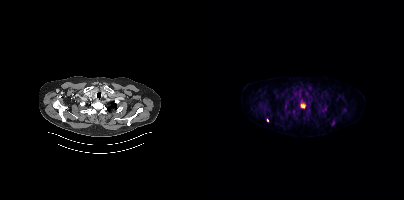
Coordinates are pixels of the whole 404×200 image, on the PET (right) panel. (showing 9 of 11 foci) PSMA-avid tumor lesion bounding boxes (x0, y0)-(x1, y1): (258, 102)-(264, 108) / (284, 103)-(289, 109) / (320, 107)-(326, 113) / (300, 103)-(305, 109) / (342, 108)-(346, 113) / (308, 86)-(311, 90) / (306, 108)-(308, 112). Small PSMA-avid foci (2 to 4 PET voxels across) near (center x, center y): (267, 120) / (293, 109).